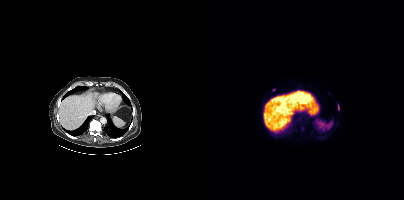
Findings: Coordinates are pixels of the whole 404×200 image, on the PET (right) panel. PSMA-avid tumor lesion bounding box (x0, y0)-(x1, y1): (338, 104)-(339, 110). Small PSMA-avid focus (2 to 4 PET voxels across) near (center x, center y): (273, 89).
- Two-panel axial: CT | PSMA PET, 18F tracer
- slice 344 of 508
- PET matrix 200×200, 4.1 mm in-plane voxel size